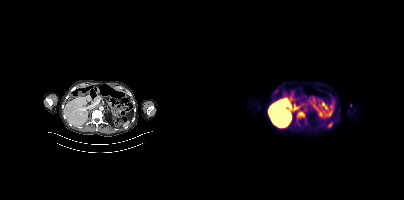
Coordinates are pixels of the whole 404×200 image, on the PET (right) panel. PSMA-avid tumor lesion bounding box (x1, y1, x2, y2): x1=297 y1=111 x2=304 y2=117.